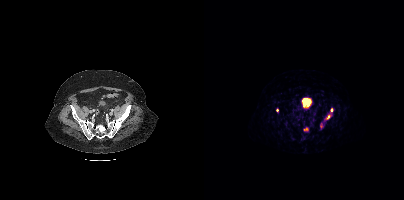
Coordinates are pixels of the whole 404×200 image, on the PET (right) panel. (showing 3 of 5 foci) PSMA-avid tumor lesion bounding box (x1, y1, x2, y2): x1=321 y1=108 x2=333 y2=123. Small PSMA-avid foci (2 to 4 PET voxels across) near (center x, center y): (305, 129); (277, 110).